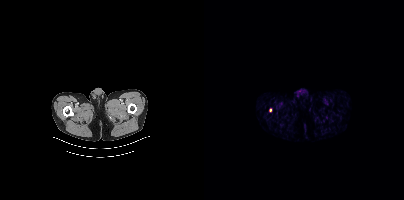
{"modality":"PSMA PET/CT","view":"axial","tracer":"[68Ga]Ga-PSMA-11","image_size":[404,200],"boxes_on":"pet_panel","coord_format":"x0,y0,x1,y1","lesion_bboxes":[],"small_foci_centers":[[270,110]]}